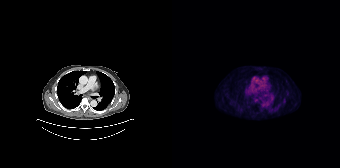
{"modality":"PSMA PET/CT","view":"axial","tracer":"18F-PSMA","image_size":[340,168],"boxes_on":"pet_panel","coord_format":"x0,y0,x1,y1","lesion_bboxes":[],"small_foci_centers":[[256,100]]}